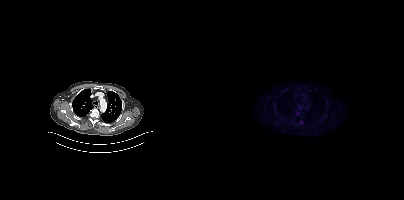
{"modality":"PSMA PET/CT","view":"axial","tracer":"18F-PSMA","image_size":[404,200],"boxes_on":"pet_panel","coord_format":"x0,y0,x1,y1","partial":true,"lesion_bboxes":[]}